modality: PSMA PET/CT | tracer: [18F]PSMA-1007 | view: axial
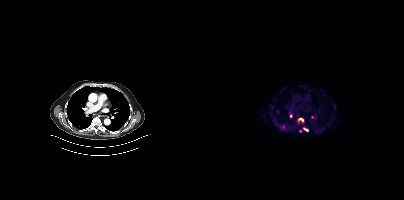
Coordinates are pixels of the whole 404×200 image, on the PET (right) panel. (showing 4 of 5 foci) PSMA-avid tumor lesion bounding box (x0, y0)-(x1, y1): (303, 128)-(308, 131). Small PSMA-avid foci (2 to 4 PET voxels across) near (center x, center y): (300, 119) | (290, 115) | (312, 116).